modality: PSMA PET/CT | tracer: 18F | view: axial | redaction: privacy mask (black rectangle)
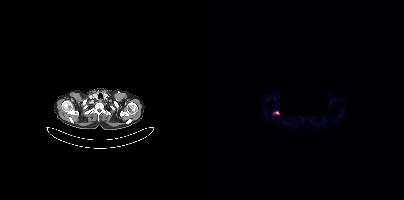
Coordinates are pixels of the whole 404×200 image, on the PET (right) panel. PSMA-avid tumor lesion bounding box (x0, y0)-(x1, y1): (274, 111)-(279, 114).